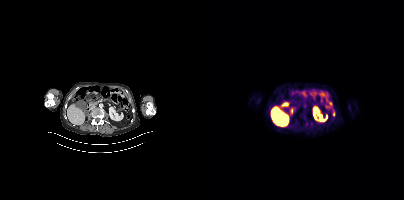
Two-panel axial: CT | PSMA PET, [18F]PSMA-1007 tracer. Acquired on Siemens Biograph mCT Flow 20. Slice 169 of 421. Coordinates are pixels of the whole 404×200 image, on the PET (right) panel. Small PSMA-avid focus (2 to 4 PET voxels across) near (center x, center y): (333, 113).